Left: CT. Right: PSMA PET, same axial level, 18F tracer. Acquired on Siemens Biograph mCT Flow 20. Slice position z = -1440 mm. PET matrix 200×200, 4.1 mm in-plane voxel size.
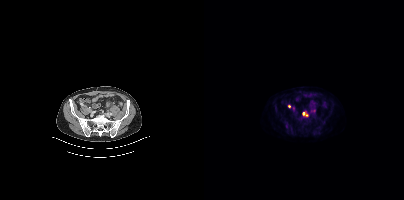
Coordinates are pixels of the whole 404×200 image, on the PET (right) panel. PSMA-avid tumor lesion bounding boxes (partial; 1 more focus not listed):
| # | x0 | y0 | x1 | y1 |
|---|---|---|---|---|
| 1 | 302 | 112 | 308 | 116 |
Small PSMA-avid focus (2 to 4 PET voxels across) near (center x, center y): (289, 106).